Paired axial CT (left) and PSMA PET (right), 18F tracer.
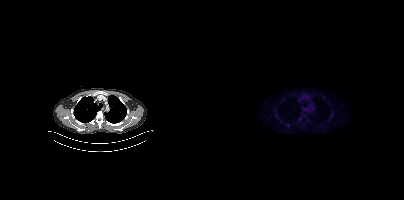
Coordinates are pixels of the whole 404×200 image, on the PET (right) panel. Small PSMA-avid focus (2 to 4 PET voxels across) near (center x, center y): (288, 125).